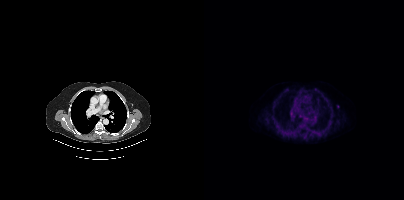
{"modality":"PSMA PET/CT","view":"axial","tracer":"18F-PSMA","image_size":[404,200],"boxes_on":"pet_panel","coord_format":"x0,y0,x1,y1","lesion_bboxes":[],"small_foci_centers":[[338,106]]}